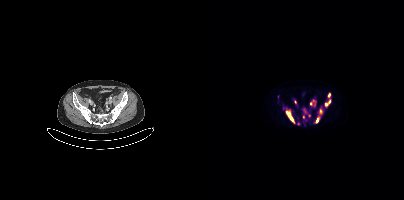
Coordinates are pixels of the whole 404×200 image, on the PET (right) panel. (showing 11 of 13 foci) PSMA-avid tumor lesion bounding boxes (x1, y1, x2, y2): x1=286 y1=110 x2=295 y2=123; x1=325 y1=100 x2=330 y2=106; x1=313 y1=100 x2=316 y2=105; x1=320 y1=109 x2=322 y2=113; x1=316 y1=117 x2=319 y2=122. Small PSMA-avid foci (2 to 4 PET voxels across) near (center x, center y): (295, 101); (329, 94); (303, 116); (310, 103); (298, 123); (309, 116).